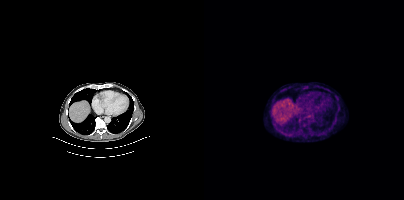
Coordinates are pixels of the whole 404×200 image, on the PET (right) panel. PSMA-avid tumor lesion bounding boxes (x0,y0,x1,y1): [298,118,302,122]; [302,124,306,128]. Small PSMA-avid focus (2 to 4 PET voxels across) near (center x, center y): (324, 133).